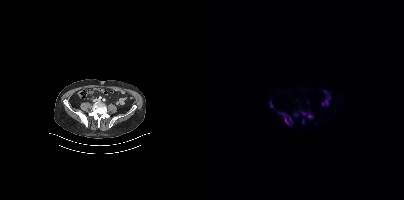
Coordinates are pixels of the whole 404×200 image, on the PET (right) panel. PSMA-avid tumor lesion bounding boxes (x0, y0)-(x1, y1): (279, 112)-(290, 125); (300, 110)-(312, 118); (302, 119)-(304, 123); (288, 117)-(291, 123); (270, 102)-(272, 107).
modality: PSMA PET/CT | tracer: 18F | view: axial